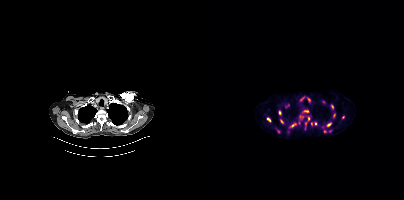
Coordinates are pixels of the whole 404×200 image, on the PET (right) panel. (showing 15 of 19 foci) PSMA-avid tumor lesion bounding boxes (x1, y1, x2, y2): x1=289 y1=122 x2=296 y2=128; x1=266 y1=117 x2=271 y2=122; x1=278 y1=110 x2=281 y2=115; x1=280 y1=119 x2=283 y2=123; x1=327 y1=123 x2=331 y2=126; x1=304 y1=110 x2=308 y2=112; x1=298 y1=116 x2=300 y2=124; x1=285 y1=104 x2=289 y2=107. Small PSMA-avid foci (2 to 4 PET voxels across) near (center x, center y): (332, 106); (308, 118); (278, 130); (343, 117); (334, 115); (311, 123); (324, 131).